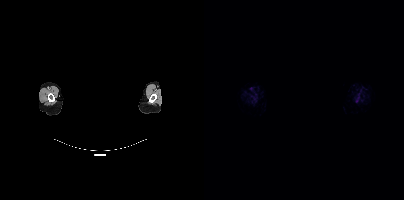
Coordinates are pixels of the whole 404×200 image, on the PET (right) panel. Small PSMA-avid focus (2 to 4 PET voxels across) near (center x, center y): (356, 100). Face de-identified by blanking a block of the head. Left: CT. Right: PSMA PET, same axial level, [18F]PSMA-1007 tracer. PET matrix 200×200, 4.1 mm in-plane voxel size.